Two-panel axial: CT | PSMA PET, [18F]PSMA-1007 tracer. Acquired on Siemens Biograph mCT Flow 20.
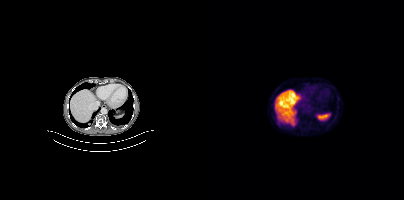
Coordinates are pixels of the whole 404×200 image, on the PET (right) panel. PSMA-avid tumor lesion bounding box (x0,y0,x1,y1): [290,119,296,126]. Small PSMA-avid focus (2 to 4 PET voxels across) near (center x, center y): (318, 117).